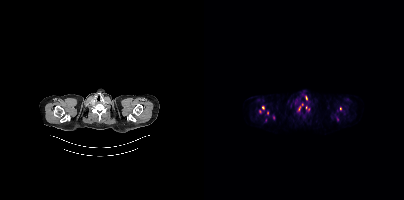
Coordinates are pixels of the whole 404×200 image, on the PET (right) panel. (showing 2 of 6 foci) Small PSMA-avid foci (2 to 4 PET voxels across) near (center x, center y): (263, 107), (340, 108).